Technique: Paired axial CT (left) and PSMA PET (right), 18F-PSMA tracer. acquired on Siemens Biograph mCT Flow 20. slice position z = -1294 mm. PET matrix 200×200, 4.1 mm in-plane voxel size.
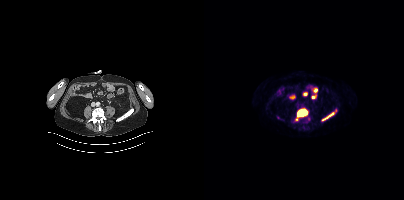
Findings: Coordinates are pixels of the whole 404×200 image, on the PET (right) panel. PSMA-avid tumor lesion bounding boxes (x0,y0,x1,y1): [296,109,307,120]; [322,112,334,120].